- Two-panel axial: CT | PSMA PET, 68Ga-PSMA tracer
- slice 297 of 393
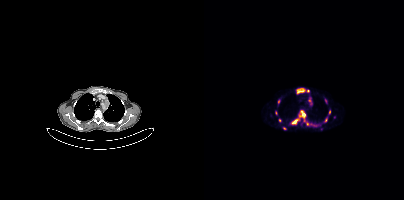
Findings: Coordinates are pixels of the whole 404×200 image, on the PET (right) panel. (showing 12 of 13 foci) PSMA-avid tumor lesion bounding boxes (x1, y1, x2, y2): x1=297 y1=88 x2=304 y2=93 / x1=300 y1=111 x2=305 y2=117 / x1=292 y1=119 x2=297 y2=123 / x1=308 y1=98 x2=311 y2=104. Small PSMA-avid foci (2 to 4 PET voxels across) near (center x, center y): (276, 112) / (308, 91) / (278, 101) / (325, 100) / (279, 120) / (325, 120) / (329, 112) / (284, 128).